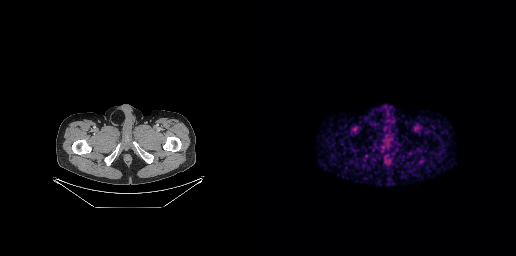
{"modality":"PSMA PET/CT","view":"axial","tracer":"68Ga","image_size":[516,256],"boxes_on":"pet_panel","coord_format":"x0,y0,x1,y1","psma_avid_lesions":false}